- Two-panel axial: CT | PSMA PET, [18F]PSMA-1007 tracer
- slice 192 of 299
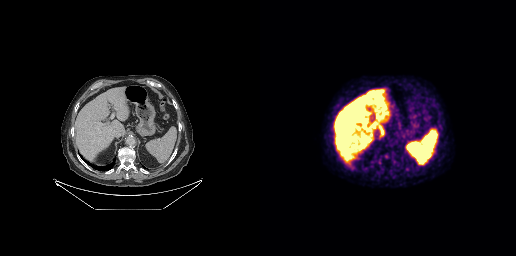
Findings: No PSMA-avid tumor lesions on this slice.